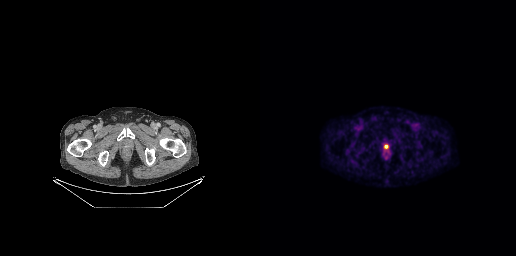
Coordinates are pixels of the whole 516×256 image, on the PET (right) panel. PSMA-avid tumor lesion bounding box (x1, y1, x2, y2): x1=384 y1=144 x2=388 y2=148.